modality: PSMA PET/CT | tracer: 68Ga | view: axial
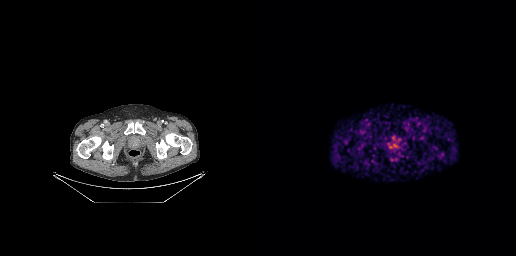
No PSMA-avid tumor lesions on this slice.